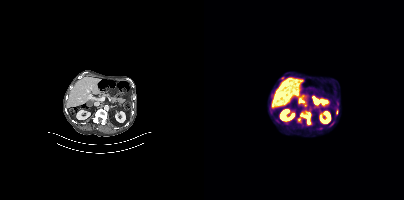
{"modality":"PSMA PET/CT","view":"axial","tracer":"18F-PSMA","image_size":[404,200],"boxes_on":"pet_panel","coord_format":"x0,y0,x1,y1","partial":true,"lesion_bboxes":[[304,114,311,121]],"small_foci_centers":[[336,111],[331,124]]}